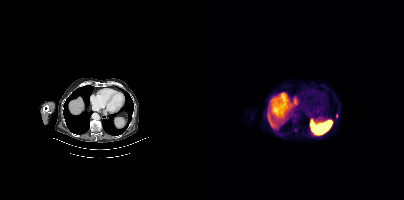
Left: CT. Right: PSMA PET, same axial level, [18F]PSMA-1007 tracer. Slice position z = 86 mm. PET matrix 200×200, 4.1 mm in-plane voxel size. Coordinates are pixels of the whole 404×200 image, on the PET (right) panel. Small PSMA-avid foci (2 to 4 PET voxels across) near (center x, center y): (295, 129); (336, 115).